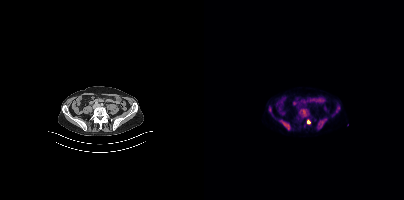
Two-panel axial: CT | PSMA PET, 18F-PSMA tracer. Acquired on Siemens Biograph mCT Flow 20.
Coordinates are pixels of the whole 404×200 image, on the PET (right) panel. PSMA-avid tumor lesion bounding boxes (partial; 2 more foci not listed):
| # | x0 | y0 | x1 | y1 |
|---|---|---|---|---|
| 1 | 299 | 109 | 309 | 117 |
| 2 | 317 | 118 | 326 | 129 |
| 3 | 280 | 120 | 290 | 129 |
Small PSMA-avid focus (2 to 4 PET voxels across) near (center x, center y): (308, 121).